Left: CT. Right: PSMA PET, same axial level, 18F-PSMA tracer. Slice 207 of 405.
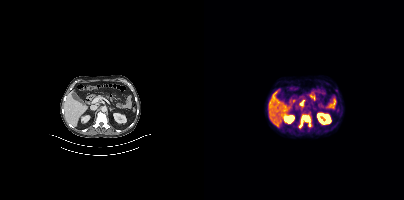
Coordinates are pixels of the whole 404×200 image, on the PET (right) panel. PSMA-avid tumor lesion bounding boxes:
| # | x0 | y0 | x1 | y1 |
|---|---|---|---|---|
| 1 | 298 | 113 | 312 | 128 |